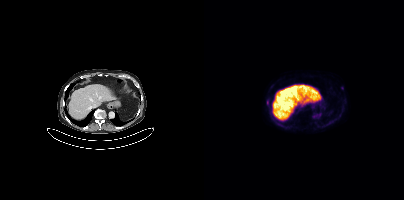
Two-panel axial: CT | PSMA PET, [18F]PSMA-1007 tracer. Acquired on Siemens Biograph mCT Flow 20. Slice position z = -672 mm. Coordinates are pixels of the whole 404×200 image, on the PET (right) panel. (showing 1 of 2 foci) Small PSMA-avid focus (2 to 4 PET voxels across) near (center x, center y): (267, 102).